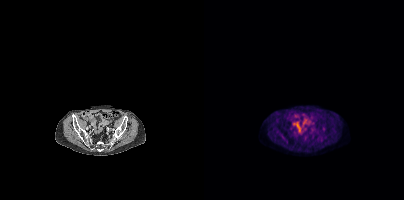
Findings: Only PSMA-avid lesion pieces thinner than 2 PET voxels on this slice (not listed).
Technique: Left: CT. Right: PSMA PET, same axial level, 18F-PSMA tracer. slice 103 of 389. PET matrix 200×200, 4.1 mm in-plane voxel size.